Paired axial CT (left) and PSMA PET (right), [18F]PSMA-1007 tracer. PET matrix 200×200, 4.1 mm in-plane voxel size.
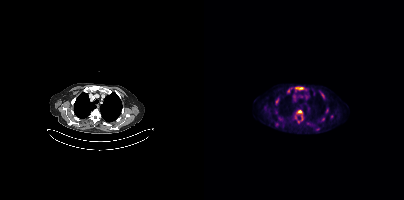
Coordinates are pixels of the whole 404×200 image, on the PET (right) panel. (showing 5 of 9 foci) PSMA-avid tumor lesion bounding boxes (x1, y1, x2, y2): x1=295 y1=87 x2=306 y2=89 / x1=320 y1=92 x2=324 y2=98 / x1=297 y1=110 x2=302 y2=113 / x1=275 y1=99 x2=278 y2=104. Small PSMA-avid focus (2 to 4 PET voxels across) near (center x, center y): (288, 90).